- Two-panel axial: CT | PSMA PET, [18F]PSMA-1007 tracer
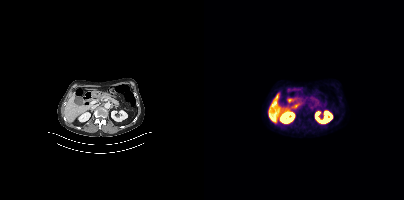
Findings: This slice has no annotated PSMA-avid lesion.